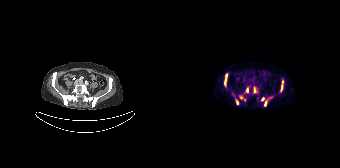
Coordinates are pixels of the whole 340×168 image, on the PET (right) panel. PSMA-avid tumor lesion bounding boxes (x1, y1, x2, y2): x1=224 y1=73 x2=227 y2=86; x1=264 y1=97 x2=271 y2=106; x1=280 y1=80 x2=283 y2=92; x1=246 y1=87 x2=248 y2=92; x1=239 y1=96 x2=245 y2=100; x1=254 y1=87 x2=257 y2=92; x1=235 y1=99 x2=238 y2=104; x1=261 y1=97 x2=264 y2=101. Left: CT. Right: PSMA PET, same axial level, [68Ga]Ga-PSMA-11 tracer. Slice position z = -1094 mm.